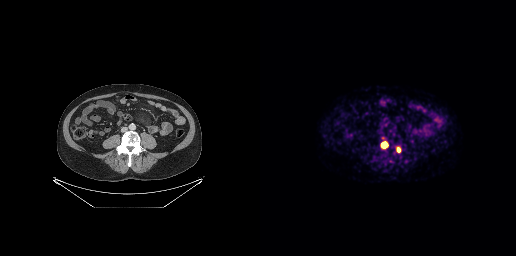
Left: CT. Right: PSMA PET, same axial level, 68Ga tracer. Coordinates are pixels of the whole 516×256 image, on the PET (right) panel. PSMA-avid tumor lesion bounding boxes (x1, y1, x2, y2): x1=381 y1=141 x2=387 y2=148 / x1=397 y1=147 x2=400 y2=152.